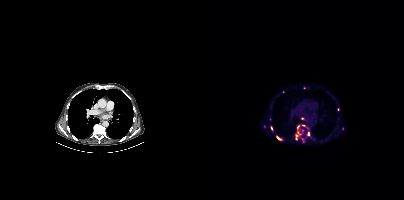
Left: CT. Right: PSMA PET, same axial level, [18F]PSMA-1007 tracer. Acquired on Siemens Biograph mCT Flow 20. Coordinates are pixels of the whole 404×200 image, on the PET (right) panel. (showing 8 of 14 foci) PSMA-avid tumor lesion bounding boxes (x1, y1, x2, y2): x1=296 y1=132 x2=301 y2=139; x1=276 y1=136 x2=281 y2=140. Small PSMA-avid foci (2 to 4 PET voxels across) near (center x, center y): (308, 133); (297, 127); (302, 130); (303, 125); (271, 127); (302, 140).